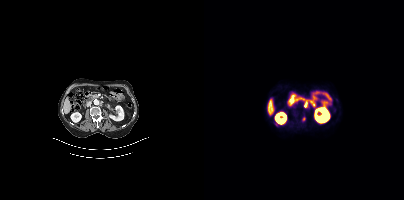
Coordinates are pixels of the whole 404×200 image, on the PET (right) panel. (showing 2 of 3 foci) Small PSMA-avid foci (2 to 4 PET voxels across) near (center x, center y): (305, 104) / (303, 119).